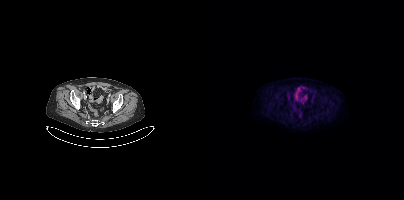
- Left: CT. Right: PSMA PET, same axial level, 18F tracer
- acquired on Siemens Biograph mCT Flow 20
Findings: Negative for PSMA-avid disease on this slice.